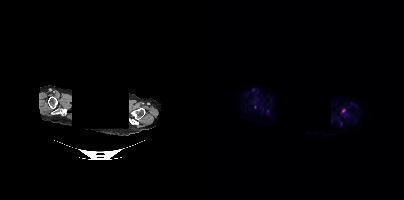
{"modality":"PSMA PET/CT","view":"axial","tracer":"[18F]PSMA-1007","image_size":[404,200],"boxes_on":"pet_panel","coord_format":"x0,y0,x1,y1","de-identification":"head region blacked out before release","partial":true,"lesion_bboxes":[],"small_foci_centers":[[343,110]]}